modality: PSMA PET/CT | tracer: [18F]PSMA-1007 | view: axial | PET matrix: 200×200
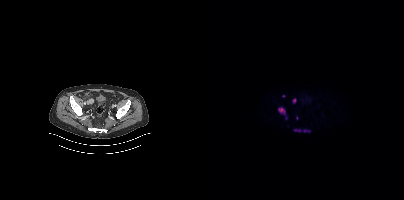
Coordinates are pixels of the whole 404×200 image, on the PET (right) panel. PSMA-avid tumor lesion bounding boxes (x0, y0)-(x1, y1): (297, 129)-(307, 132) | (279, 108)-(284, 113). Small PSMA-avid foci (2 to 4 PET voxels across) near (center x, center y): (294, 101) | (297, 118) | (283, 95).